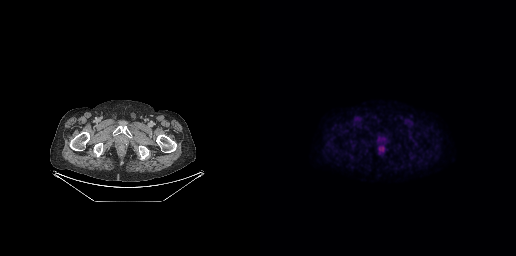
This slice has no annotated PSMA-avid lesion.
modality: PSMA PET/CT | tracer: 18F-PSMA | view: axial | PET matrix: 256×256